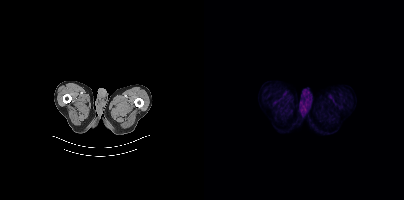
- Paired axial CT (left) and PSMA PET (right), 18F tracer
- acquired on Siemens Biograph mCT Flow 20
- slice position z = -128 mm
- PET matrix 200×200, 4.1 mm in-plane voxel size
Findings: No PSMA-avid tumor lesions on this slice.